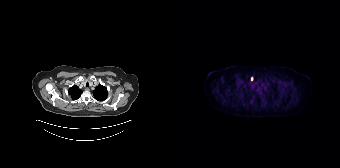
{"image_size":[340,168],"boxes_on":"pet_panel","coord_format":"x0,y0,x1,y1","lesion_bboxes":[],"small_foci_centers":[[251,78]],"modality":"PSMA PET/CT","view":"axial","tracer":"[18F]PSMA-1007"}